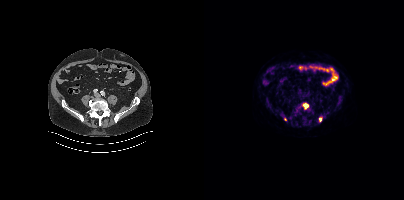
Paired axial CT (left) and PSMA PET (right), 18F tracer. Slice 149 of 454. Coordinates are pixels of the whole 404×200 image, on the PET (right) panel. Small PSMA-avid foci (2 to 4 PET voxels across) near (center x, center y): (320, 119) / (306, 105) / (285, 119).